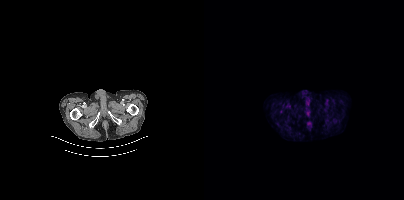
Findings: Coordinates are pixels of the whole 404×200 image, on the PET (right) panel. Small PSMA-avid focus (2 to 4 PET voxels across) near (center x, center y): (281, 111).
- Two-panel axial: CT | PSMA PET, [18F]PSMA-1007 tracer
- PET matrix 200×200, 4.1 mm in-plane voxel size